- Paired axial CT (left) and PSMA PET (right), 18F-PSMA tracer
- acquired on Siemens Biograph mCT Flow 20
- PET matrix 200×200, 4.1 mm in-plane voxel size
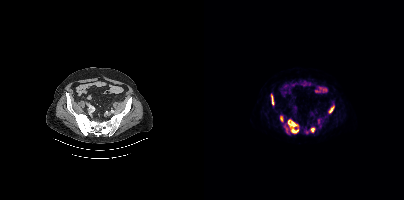
Findings: Coordinates are pixels of the whole 404×200 image, on the PET (right) panel. (showing 6 of 9 foci) PSMA-avid tumor lesion bounding boxes (x1, y1, x2, y2): x1=287 y1=119 x2=298 y2=133 / x1=328 y1=105 x2=334 y2=113 / x1=271 y1=94 x2=274 y2=105 / x1=310 y1=127 x2=315 y2=132 / x1=280 y1=116 x2=282 y2=121. Small PSMA-avid focus (2 to 4 PET voxels across) near (center x, center y): (286, 128).